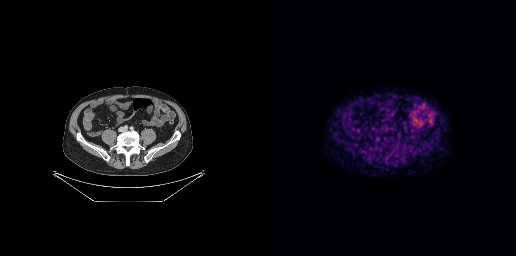
No tumor lesions annotated on this slice.
modality: PSMA PET/CT | tracer: 68Ga | view: axial | PET matrix: 256×256